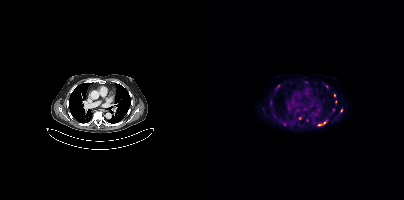
Technique: Two-panel axial: CT | PSMA PET, 18F-PSMA tracer.
Findings: Coordinates are pixels of the whole 404×200 image, on the PET (right) panel. (showing 8 of 9 foci) PSMA-avid tumor lesion bounding box (x0, y0)-(x1, y1): (318, 121)-(326, 125). Small PSMA-avid foci (2 to 4 PET voxels across) near (center x, center y): (341, 110); (334, 95); (300, 117); (326, 86); (335, 101); (284, 124); (333, 109).